Technique: Left: CT. Right: PSMA PET, same axial level, [18F]PSMA-1007 tracer. slice position z = -665 mm. PET matrix 256×256, 2.7 mm in-plane voxel size.
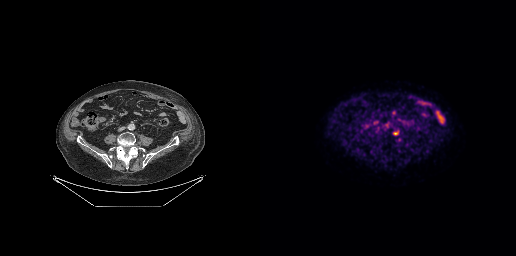
Findings: Coordinates are pixels of the whole 516×256 image, on the PET (right) panel. PSMA-avid tumor lesion bounding box (x1, y1, x2, y2): x1=393 y1=130 x2=399 y2=135.